- Paired axial CT (left) and PSMA PET (right), [18F]PSMA-1007 tracer
- PET matrix 256×256, 2.7 mm in-plane voxel size
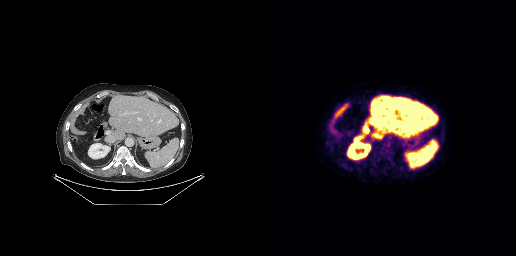
Findings: No PSMA-avid tumor lesions on this slice.